Two-panel axial: CT | PSMA PET, 68Ga-PSMA tracer. Slice 101 of 389.
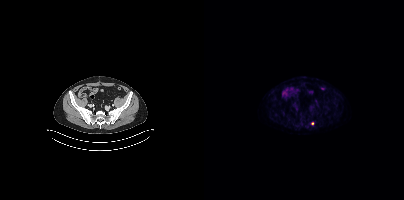
Coordinates are pixels of the whole 404×200 image, on the PET (right) panel. Small PSMA-avid focus (2 to 4 PET voxels across) near (center x, center y): (312, 123).